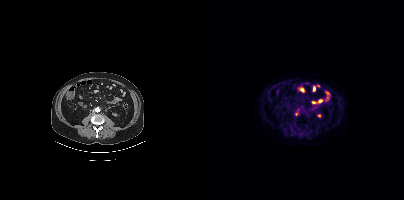
Coordinates are pixels of the whole 404×200 image, on the PET (right) panel. Small PSMA-avid focus (2 to 4 PET voxels across) near (center x, center y): (296, 113). Two-panel axial: CT | PSMA PET, 18F-PSMA tracer. Acquired on Siemens Biograph mCT Flow 20. PET matrix 200×200, 4.1 mm in-plane voxel size.